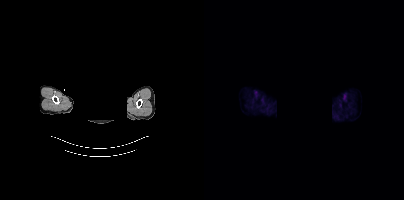
Head region blanked for anonymization (face removed).
No tumor lesions annotated on this slice.